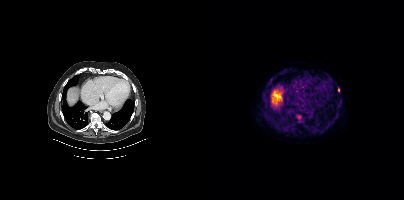
modality: PSMA PET/CT | tracer: 18F-PSMA | view: axial
Coordinates are pixels of the whole 404×200 image, on the PET (right) panel. (showing 2 of 3 foci) PSMA-avid tumor lesion bounding box (x1, y1, x2, y2): x1=297 y1=115 x2=301 y2=119. Small PSMA-avid focus (2 to 4 PET voxels across) near (center x, center y): (338, 89).